Left: CT. Right: PSMA PET, same axial level, [18F]PSMA-1007 tracer.
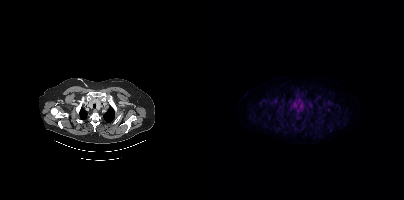
This slice has no annotated PSMA-avid lesion.